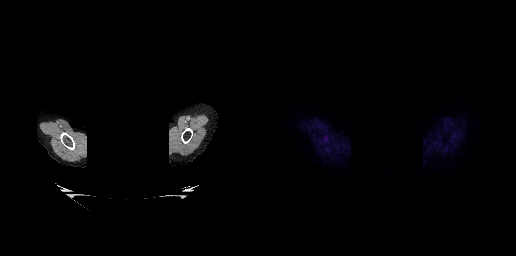
{"modality":"PSMA PET/CT","view":"axial","tracer":"[18F]PSMA-1007","image_size":[516,256],"boxes_on":"pet_panel","coord_format":"x0,y0,x1,y1","psma_avid_lesions":false,"deidentification":"head region blanked (face removed)"}